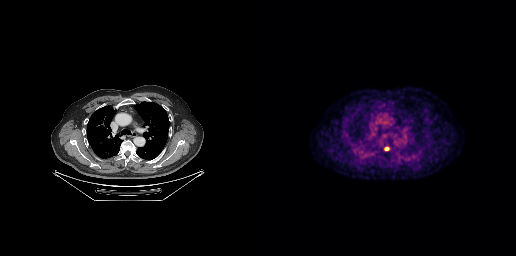
modality: PSMA PET/CT | tracer: [18F]PSMA-1007 | view: axial | PET matrix: 256×256
Coordinates are pixels of the whole 516×256 image, on the PET (right) panel. Small PSMA-avid focus (2 to 4 PET voxels across) near (center x, center y): (386, 148).